Technique: Left: CT. Right: PSMA PET, same axial level, 18F-PSMA tracer.
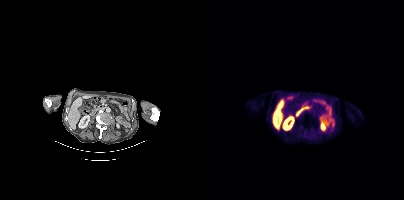
Findings: No PSMA-avid tumor lesions on this slice.